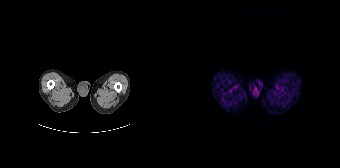
Negative for PSMA-avid disease on this slice.